Paired axial CT (left) and PSMA PET (right), 18F-PSMA tracer. Slice position z = -1342 mm. PET matrix 200×200, 4.1 mm in-plane voxel size.
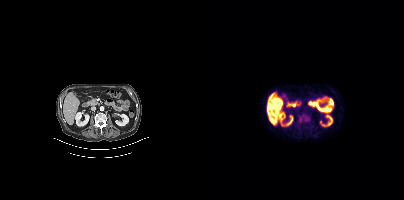
Coordinates are pixels of the whole 404×200 image, on the PET (right) panel. PSMA-avid tumor lesion bounding boxes:
| # | x0 | y0 | x1 | y1 |
|---|---|---|---|---|
| 1 | 300 | 115 | 309 | 122 |